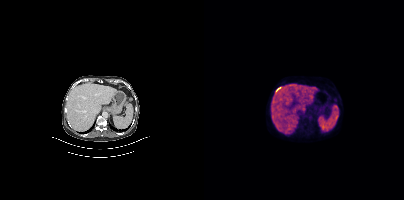
No PSMA-avid tumor lesions on this slice. Two-panel axial: CT | PSMA PET, 18F-PSMA tracer. Acquired on Siemens Biograph mCT Flow 20.